modality: PSMA PET/CT | tracer: [18F]PSMA-1007 | view: axial | redaction: rectangle blanked before release
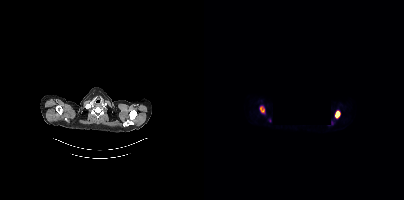
Coordinates are pixels of the whole 404×200 image, on the PET (right) panel. PSMA-avid tumor lesion bounding boxes (x0,y0,x1,y1): [335,111,340,118], [260,107,264,111].